modality: PSMA PET/CT | tracer: [18F]PSMA-1007 | view: axial | PET matrix: 200×200
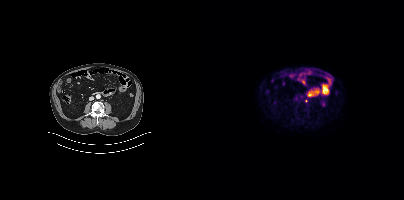
Coordinates are pixels of the whole 404×200 image, on the PET (right) panel. Small PSMA-avid focus (2 to 4 PET voxels across) near (center x, center y): (306, 100).